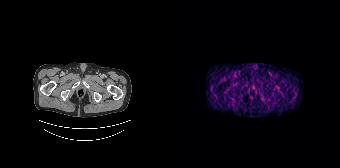
Negative for PSMA-avid disease on this slice. Two-panel axial: CT | PSMA PET, [68Ga]Ga-PSMA-11 tracer. Slice 35 of 195.